modality: PSMA PET/CT | tracer: [18F]PSMA-1007 | view: axial | PET matrix: 200×200
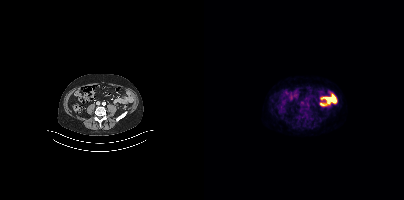
This slice has no annotated PSMA-avid lesion.